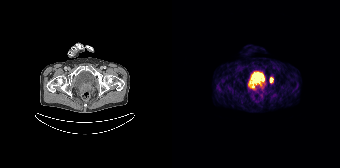
Coordinates are pixels of the whole 340×168 image, on the PET (right) panel. PSMA-avid tumor lesion bounding box (x0,y0,x1,y1): [270,77,273,82]. Small PSMA-avid focus (2 to 4 PET voxels across) near (center x, center y): (253, 86).